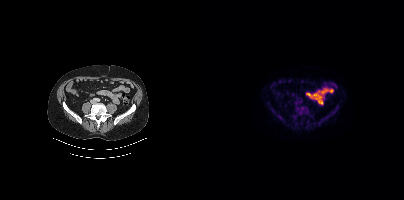
{"modality":"PSMA PET/CT","view":"axial","tracer":"18F","image_size":[404,200],"boxes_on":"pet_panel","coord_format":"x0,y0,x1,y1","lesion_bboxes":[[295,101,306,115],[320,114,328,122],[269,106,275,112],[332,109,336,113],[293,117,296,121],[267,100,270,104]],"small_foci_centers":[[282,118]]}